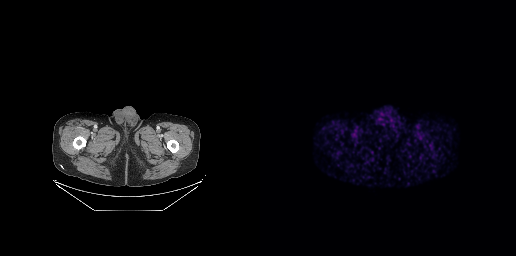
No PSMA-avid tumor lesions on this slice.